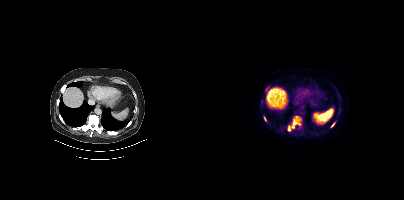
Coordinates are pixels of the whole 404×200 image, on the PET (right) panel. PSMA-avid tumor lesion bounding boxes (x1, y1, x2, y2): x1=287 y1=116 x2=301 y2=131; x1=265 y1=86 x2=270 y2=90; x1=331 y1=122 x2=335 y2=127; x1=264 y1=116 x2=266 y2=121.